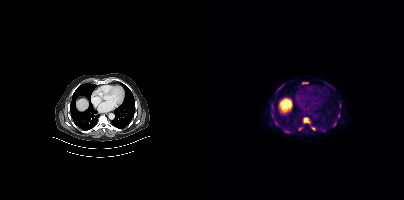
{"image_size":[404,200],"boxes_on":"pet_panel","coord_format":"x0,y0,x1,y1","lesion_bboxes":[[303,117,310,123],[271,103,273,115],[273,120,279,126],[276,87,281,92],[332,121,336,126],[330,85,335,90],[311,127,315,130],[339,103,340,107]],"small_foci_centers":[[299,128],[274,117],[324,130],[338,117],[284,130],[303,83],[283,84]],"modality":"PSMA PET/CT","view":"axial","tracer":"18F-PSMA"}